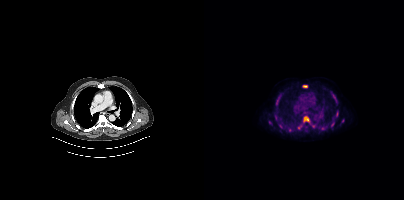
modality: PSMA PET/CT | tracer: 18F | view: axial
Coordinates are pixels of the whole 404×200 image, on the PET (right) panel. (showing 13 of 14 foci) PSMA-avid tumor lesion bounding boxes (x0,y0,x1,y1): [303,116,310,122]; [333,96,337,103]; [335,110,338,116]; [303,85,307,87]; [279,124,282,128]; [297,126,301,129]; [331,122,334,126]; [276,100,278,104]. Small PSMA-avid foci (2 to 4 PET voxels across) near (center x, center y): (289, 129); (313, 126); (275, 117); (343, 121); (270, 122).